Technique: Two-panel axial: CT | PSMA PET, 68Ga tracer. acquired on Siemens Biograph 64-4R TruePoint. PET matrix 168×168, 4.1 mm in-plane voxel size.
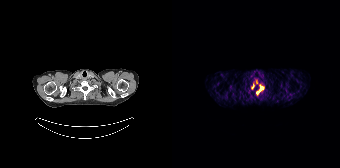
Findings: Coordinates are pixels of the whole 340×168 image, on the PET (right) panel. (showing 2 of 3 foci) PSMA-avid tumor lesion bounding boxes (x0, y0)-(x1, y1): (256, 85)-(264, 94) | (252, 84)-(254, 88).